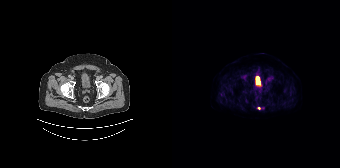
Findings: Coordinates are pixels of the whole 340×168 image, on the PET (right) panel. Small PSMA-avid focus (2 to 4 PET voxels across) near (center x, center y): (259, 108).
- Paired axial CT (left) and PSMA PET (right), [18F]PSMA-1007 tracer
- PET matrix 168×168, 4.1 mm in-plane voxel size